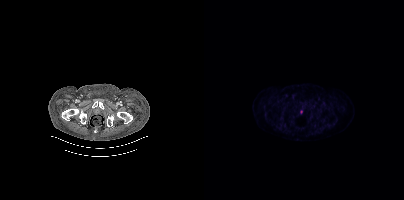
Left: CT. Right: PSMA PET, same axial level, [18F]PSMA-1007 tracer. Acquired on Siemens Biograph mCT Flow 20. PET matrix 200×200, 4.1 mm in-plane voxel size. No tumor lesions annotated on this slice.